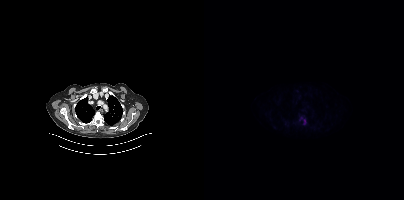
{"modality":"PSMA PET/CT","view":"axial","tracer":"18F-PSMA","image_size":[404,200],"boxes_on":"pet_panel","coord_format":"x0,y0,x1,y1","lesion_bboxes":[[303,119,306,124]],"small_foci_centers":[[301,117]]}